Paired axial CT (left) and PSMA PET (right), 18F-PSMA tracer. Slice 402 of 421. The head region is masked for de-identification.
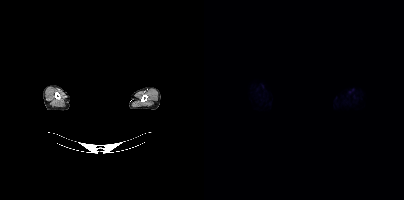
No PSMA-avid tumor lesions on this slice.